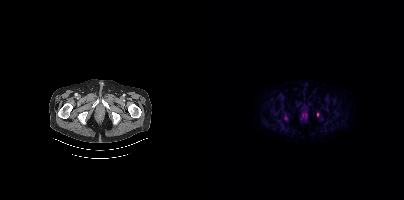
{"modality":"PSMA PET/CT","view":"axial","tracer":"[18F]PSMA-1007","image_size":[404,200],"boxes_on":"pet_panel","coord_format":"x0,y0,x1,y1","lesion_bboxes":[],"small_foci_centers":[[317,114]]}